modality: PSMA PET/CT | tracer: 68Ga | view: axial | PET matrix: 168×168
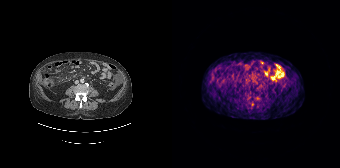
This slice has no annotated PSMA-avid lesion.